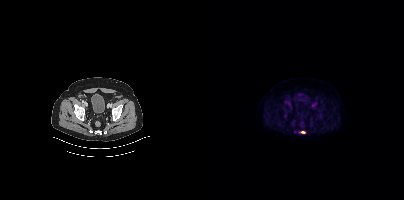
Coordinates are pixels of the whole 404×200 image, on the PET (right) panel. PSMA-avid tumor lesion bounding boxes:
| # | x0 | y0 | x1 | y1 |
|---|---|---|---|---|
| 1 | 299 | 131 | 305 | 133 |
Two-panel axial: CT | PSMA PET, [18F]PSMA-1007 tracer. Acquired on Siemens Biograph mCT Flow 20.